Two-panel axial: CT | PSMA PET, [18F]PSMA-1007 tracer. Slice 158 of 395.
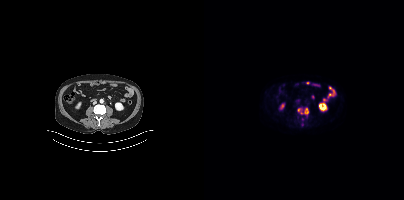
Coordinates are pixels of the whole 404×200 image, on the PET (right) panel. PSMA-avid tumor lesion bounding boxes:
| # | x0 | y0 | x1 | y1 |
|---|---|---|---|---|
| 1 | 297 | 108 | 308 | 114 |